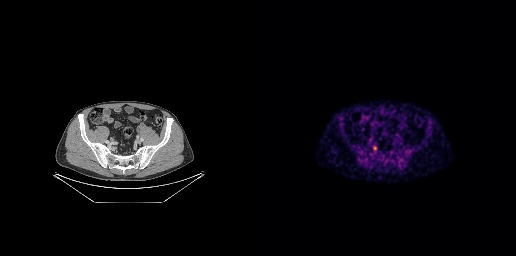
{"modality":"PSMA PET/CT","view":"axial","tracer":"18F-PSMA","image_size":[516,256],"boxes_on":"pet_panel","coord_format":"x0,y0,x1,y1","lesion_bboxes":[[372,145,377,149]]}